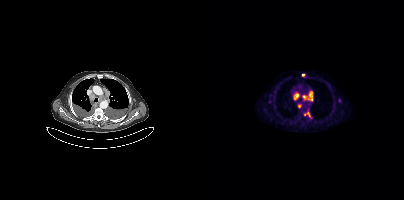
- Two-panel axial: CT | PSMA PET, [18F]PSMA-1007 tracer
- PET matrix 200×200, 4.1 mm in-plane voxel size
Findings: Coordinates are pixels of the whole 404×200 image, on the PET (right) panel. (showing 6 of 7 foci) PSMA-avid tumor lesion bounding boxes (x0, y0)-(x1, y1): (302, 91)-(312, 101) | (293, 93)-(299, 99) | (307, 112)-(310, 116). Small PSMA-avid foci (2 to 4 PET voxels across) near (center x, center y): (299, 105) | (303, 75) | (304, 114).